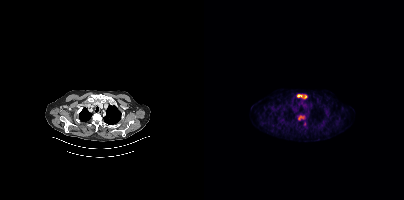
Technique: Two-panel axial: CT | PSMA PET, 18F-PSMA tracer.
Findings: Coordinates are pixels of the whole 404×200 image, on the PET (right) panel. PSMA-avid tumor lesion bounding boxes (x0, y0)-(x1, y1): (297, 94)-(307, 98); (298, 115)-(305, 120). Small PSMA-avid focus (2 to 4 PET voxels across) near (center x, center y): (304, 124).